Paired axial CT (left) and PSMA PET (right), 18F tracer. PET matrix 200×200, 4.1 mm in-plane voxel size.
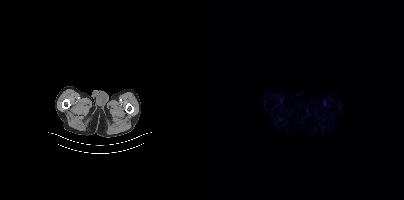
Negative for PSMA-avid disease on this slice.